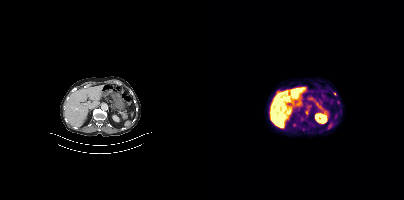
Coordinates are pixels of the whole 404×200 image, on the PET (right) panel. Small PSMA-avid focus (2 to 4 PET voxels across) near (center x, center y): (334, 94).
modality: PSMA PET/CT | tracer: [18F]PSMA-1007 | view: axial | PET matrix: 200×200